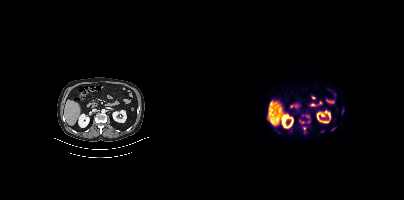
Only PSMA-avid lesion pieces thinner than 2 PET voxels on this slice (not listed). Two-panel axial: CT | PSMA PET, 18F-PSMA tracer. Slice position z = -40 mm.